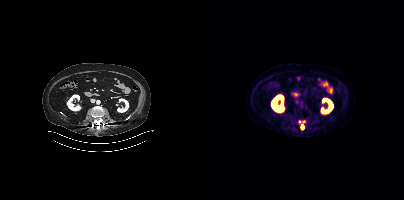
{"image_size":[404,200],"boxes_on":"pet_panel","coord_format":"x0,y0,x1,y1","lesion_bboxes":[[299,120,305,128]],"modality":"PSMA PET/CT","view":"axial","tracer":"18F"}